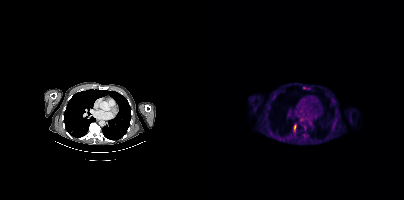
Paired axial CT (left) and PSMA PET (right), [18F]PSMA-1007 tracer. Coordinates are pixels of the whole 404×200 image, on the PET (right) panel. PSMA-avid tumor lesion bounding box (x0, y0)-(x1, y1): (294, 124)-(296, 130). Small PSMA-avid focus (2 to 4 PET voxels across) near (center x, center y): (304, 88).